Paired axial CT (left) and PSMA PET (right), [68Ga]Ga-PSMA-11 tracer. PET matrix 200×200, 4.1 mm in-plane voxel size.
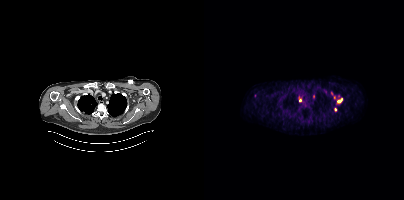
Coordinates are pixels of the whole 404×200 image, on the PET (right) panel. (showing 6 of 7 foci) Small PSMA-avid foci (2 to 4 PET voxels across) near (center x, center y): (300, 100); (339, 101); (313, 96); (331, 93); (335, 109); (334, 97).